Technique: Paired axial CT (left) and PSMA PET (right), [68Ga]Ga-PSMA-11 tracer. acquired on GE Discovery 690. slice 51 of 263.
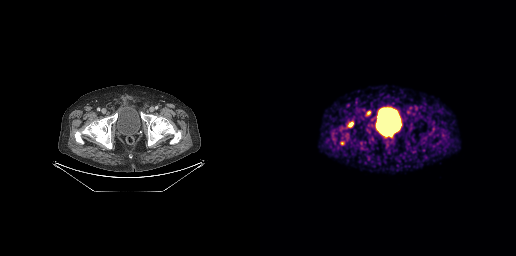
Findings: Coordinates are pixels of the whole 516×256 image, on the PET (right) panel. PSMA-avid tumor lesion bounding boxes (x1, y1, x2, y2): x1=366 y1=111 x2=370 y2=115; x1=349 y1=122 x2=353 y2=126.